Technique: Two-panel axial: CT | PSMA PET, [18F]PSMA-1007 tracer.
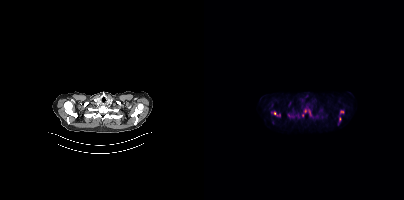
Findings: Coordinates are pixels of the whole 404×200 image, on the PET (right) panel. (showing 7 of 8 foci) PSMA-avid tumor lesion bounding boxes (x0,y0,x1,y1): [287,113,292,118] [340,110,343,114]. Small PSMA-avid foci (2 to 4 PET voxels across) near (center x, center y): (305, 110) (275, 113) (309, 112) (339, 119) (302, 114).